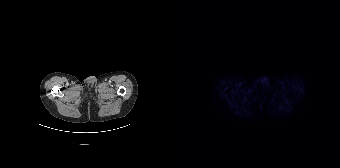
Left: CT. Right: PSMA PET, same axial level, 18F-PSMA tracer. Slice 22 of 165. PET matrix 168×168, 4.1 mm in-plane voxel size. This slice has no annotated PSMA-avid lesion.